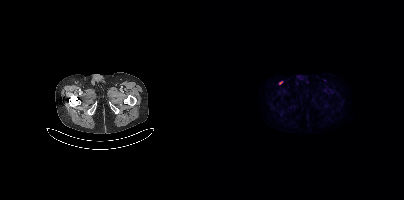
Coordinates are pixels of the whole 404×200 image, on the PET (right) panel. Small PSMA-avid focus (2 to 4 PET voxels across) near (center x, center y): (280, 82). Left: CT. Right: PSMA PET, same axial level, [18F]PSMA-1007 tracer.